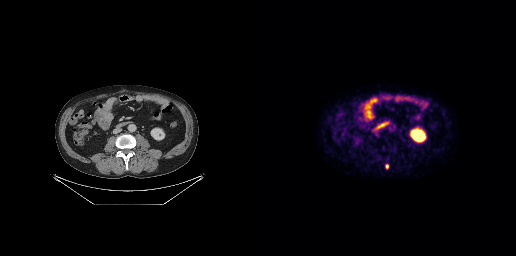
Technique: Left: CT. Right: PSMA PET, same axial level, 18F-PSMA tracer. acquired on GE Discovery 690. PET matrix 256×256, 2.7 mm in-plane voxel size.
Findings: Coordinates are pixels of the whole 516×256 image, on the PET (right) panel. PSMA-avid tumor lesion bounding box (x1, y1, x2, y2): x1=386 y1=164 x2=388 y2=168.